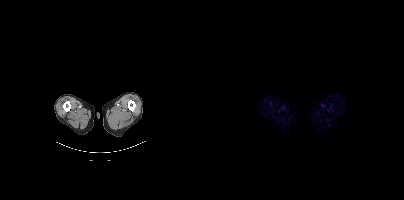
modality: PSMA PET/CT | tracer: 18F | view: axial | PET matrix: 200×200
No PSMA-avid tumor lesions on this slice.